Paired axial CT (left) and PSMA PET (right), [68Ga]Ga-PSMA-11 tracer. Acquired on GE Discovery 690. Slice position z = -758 mm.
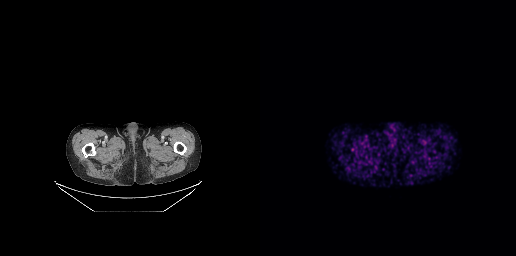
This slice has no annotated PSMA-avid lesion.